Left: CT. Right: PSMA PET, same axial level, [18F]PSMA-1007 tracer. Acquired on Siemens Biograph mCT Flow 20. PET matrix 200×200, 4.1 mm in-plane voxel size.
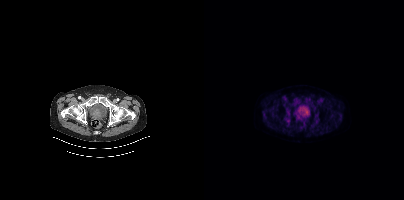
Negative for PSMA-avid disease on this slice.